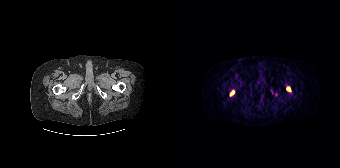
Coordinates are pixels of the whole 340×168 image, on the PET (right) panel. PSMA-avid tumor lesion bounding boxes:
| # | x0 | y0 | x1 | y1 |
|---|---|---|---|---|
| 1 | 287 | 87 | 290 | 91 |
Small PSMA-avid focus (2 to 4 PET voxels across) near (center x, center y): (231, 93).
Left: CT. Right: PSMA PET, same axial level, [68Ga]Ga-PSMA-11 tracer. Slice 47 of 195.